modality: PSMA PET/CT | tracer: 18F | view: axial | PET matrix: 256×256
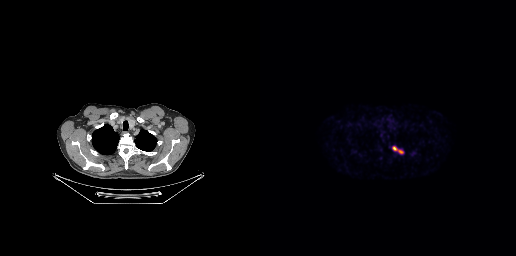
Coordinates are pixels of the whole 516×256 image, on the PET (right) panel. PSMA-avid tumor lesion bounding box (x0,y0,x1,y1): [392,146,403,153].